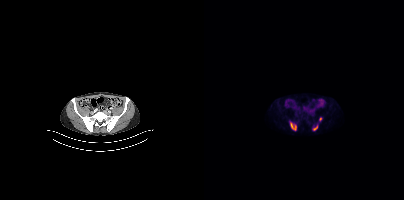
Coordinates are pixels of the whole 404×200 image, on the PET (right) panel. PSMA-avid tumor lesion bounding boxes (x0, y0)-(x1, y1): (290, 122)-(296, 130) / (313, 126)-(317, 130). Small PSMA-avid focus (2 to 4 PET voxels across) near (center x, center y): (320, 118).